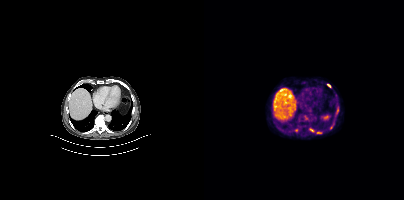
Paired axial CT (left) and PSMA PET (right), 18F-PSMA tracer. Coordinates are pixels of the whole 404×200 image, on the PET (right) panel. (showing 3 of 5 foci) PSMA-avid tumor lesion bounding box (x0,y0,x1,y1): [317,132,321,133]. Small PSMA-avid foci (2 to 4 PET voxels across) near (center x, center y): (311, 130), (328, 85).